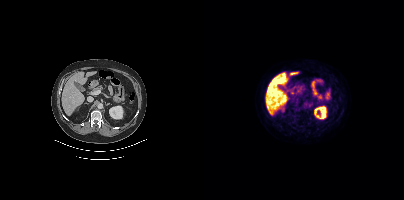
Technique: Two-panel axial: CT | PSMA PET, [18F]PSMA-1007 tracer. acquired on Siemens Biograph mCT Flow 20. slice position z = -1185 mm.
Findings: Coordinates are pixels of the whole 404×200 image, on the PET (right) panel. Small PSMA-avid focus (2 to 4 PET voxels across) near (center x, center y): (296, 103).